Paired axial CT (left) and PSMA PET (right), [68Ga]Ga-PSMA-11 tracer. PET matrix 200×200, 4.1 mm in-plane voxel size.
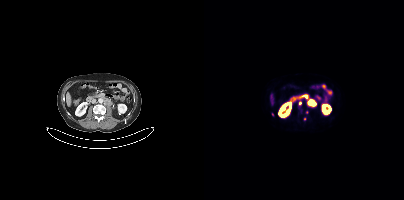
Coordinates are pixels of the whole 404×200 image, on the PET (right) panel. (showing 1 of 4 foci) Small PSMA-avid focus (2 to 4 PET voxels across) near (center x, center y): (272, 114).